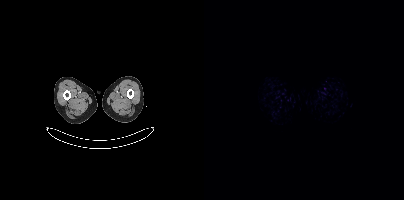
modality: PSMA PET/CT | tracer: [68Ga]Ga-PSMA-11 | view: axial | PET matrix: 200×200
Negative for PSMA-avid disease on this slice.